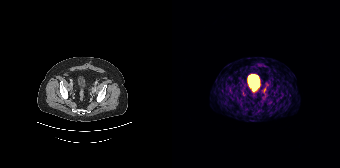
{"modality":"PSMA PET/CT","view":"axial","tracer":"68Ga","image_size":[340,168],"boxes_on":"pet_panel","coord_format":"x0,y0,x1,y1","lesion_bboxes":[],"small_foci_centers":[[264,89]]}